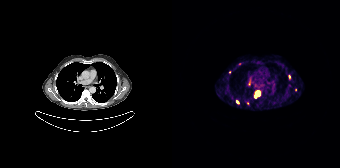
Findings: Coordinates are pixels of the whole 340×168 image, on the PET (right) panel. (showing 5 of 8 foci) PSMA-avid tumor lesion bounding box (x0,y0,x1,y1): [255,91,259,97]. Small PSMA-avid foci (2 to 4 PET voxels across) near (center x, center y): (289, 76), (237, 102), (239, 63), (249, 84).
- Two-panel axial: CT | PSMA PET, [68Ga]Ga-PSMA-11 tracer